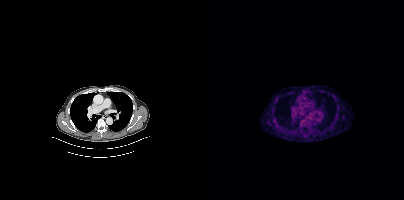
Coordinates are pixels of the whole 404×200 image, on the PET (right) panel. Small PSMA-avid focus (2 to 4 PET voxels across) near (center x, center y): (302, 120).